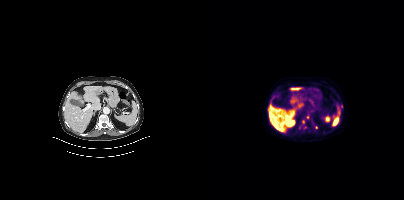
Coordinates are pixels of the whole 404×200 image, on the PET (right) panel. (showing 5 of 6 foci) Small PSMA-avid foci (2 to 4 PET voxels across) near (center x, center y): (300, 127); (316, 127); (341, 106); (303, 121); (305, 127). Two-panel axial: CT | PSMA PET, [18F]PSMA-1007 tracer.